Technique: Paired axial CT (left) and PSMA PET (right), 68Ga tracer. PET matrix 200×200, 4.1 mm in-plane voxel size.
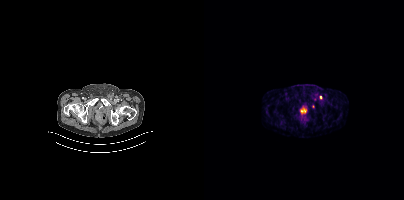
Findings: Coordinates are pixels of the whole 404×200 image, on the PET (right) panel. Small PSMA-avid foci (2 to 4 PET voxels across) near (center x, center y): (320, 97); (313, 106).